Paired axial CT (left) and PSMA PET (right), [18F]PSMA-1007 tracer. Slice 175 of 415.
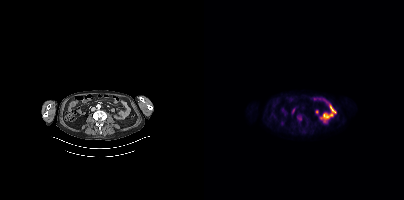
Coordinates are pixels of the whole 404×200 image, on the PET (right) panel. PSMA-avid tumor lesion bounding box (x0, y0)-(x1, y1): (297, 115)-(301, 120).